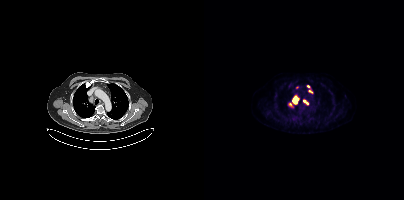
modality: PSMA PET/CT | tracer: 18F-PSMA | view: axial | PET matrix: 200×200
Coordinates are pixels of the whole 404×200 image, on the PET (right) panel. PSMA-avid tumor lesion bounding box (x0,y0,x1,y1): [293,96,298,103]. Small PSMA-avid foci (2 to 4 PET voxels across) near (center x, center y): (304, 101) (307, 103).